- Left: CT. Right: PSMA PET, same axial level, [68Ga]Ga-PSMA-11 tracer
- the face region was removed for patient privacy by blanking a rectangle over the head
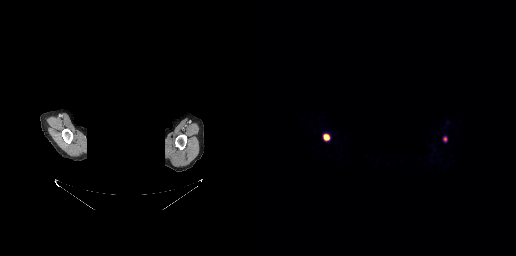
Findings: Coordinates are pixels of the whole 516×256 image, on the PET (right) panel. PSMA-avid tumor lesion bounding box (x0, y0)-(x1, y1): (324, 135)-(328, 139).